modality: PSMA PET/CT | tracer: 18F-PSMA | view: axial | deidentification: privacy mask over head
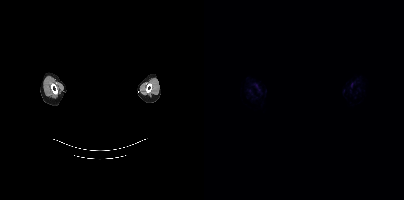
No PSMA-avid tumor lesions on this slice.